Face de-identified by blanking a block of the head.
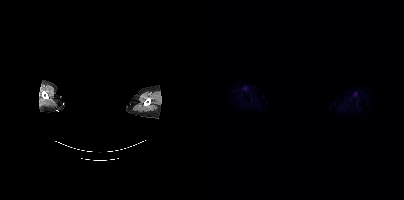
No PSMA-avid tumor lesions on this slice.